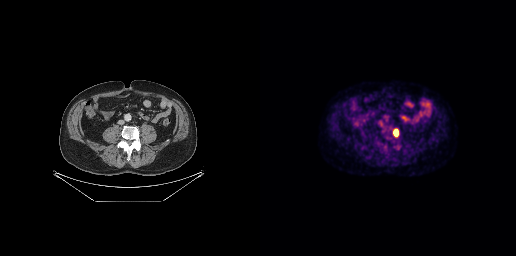
Coordinates are pixels of the whole 516×256 image, on the PET (right) panel. PSMA-avid tumor lesion bounding box (x0, y0)-(x1, y1): (394, 129)-(398, 136).